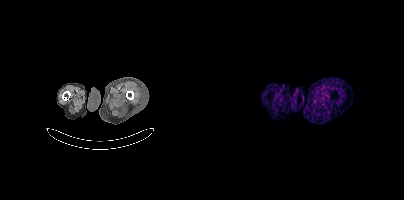
modality: PSMA PET/CT | tracer: [68Ga]Ga-PSMA-11 | view: axial | PET matrix: 200×200
Negative for PSMA-avid disease on this slice.